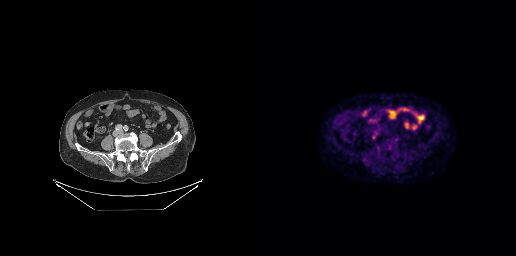
{"modality":"PSMA PET/CT","view":"axial","tracer":"18F-PSMA","image_size":[516,256],"boxes_on":"pet_panel","coord_format":"x0,y0,x1,y1","partial":true,"lesion_bboxes":[]}